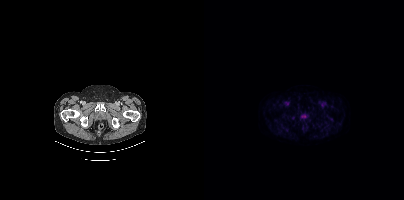
No tumor lesions annotated on this slice.
modality: PSMA PET/CT | tracer: 18F | view: axial